modality: PSMA PET/CT | tracer: 18F-PSMA | view: axial | PET matrix: 168×168
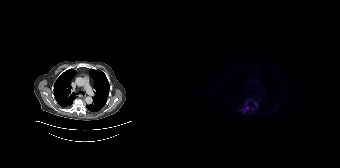
Coordinates are pixels of the whole 340×168 image, on the PET (right) panel. PSMA-avid tumor lesion bounding boxes (x0, y0)-(x1, y1): (243, 106)-(248, 111) / (254, 102)-(257, 106) / (245, 100)-(247, 104). Small PSMA-avid focus (2 to 4 PET voxels across) near (center x, center y): (252, 108).